Left: CT. Right: PSMA PET, same axial level, 18F-PSMA tracer.
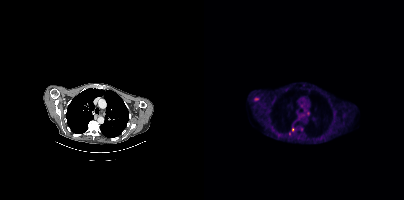
Coordinates are pixels of the whole 404×200 image, on the PET (right) panel. PSMA-avid tumor lesion bounding boxes:
| # | x0 | y0 | x1 | y1 |
|---|---|---|---|---|
| 1 | 254 | 97 | 259 | 101 |
| 2 | 292 | 121 | 295 | 126 |
Small PSMA-avid foci (2 to 4 PET voxels across) near (center x, center y): (293, 129); (302, 129); (302, 106); (304, 110); (308, 113); (289, 133).